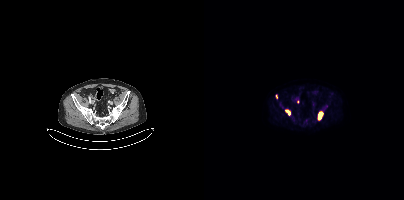
{"modality":"PSMA PET/CT","view":"axial","tracer":"18F-PSMA","image_size":[404,200],"boxes_on":"pet_panel","coord_format":"x0,y0,x1,y1","partial":true,"lesion_bboxes":[[318,112,322,119]],"small_foci_centers":[[324,108],[276,96]]}